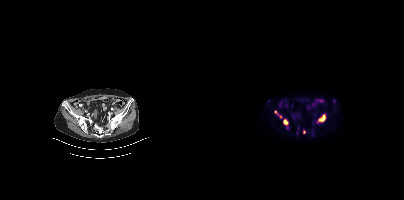
Left: CT. Right: PSMA PET, same axial level, [68Ga]Ga-PSMA-11 tracer. Slice position z = -1454 mm. PET matrix 200×200, 4.1 mm in-plane voxel size.
Coordinates are pixels of the whole 404×200 image, on the PET (right) panel. PSMA-avid tumor lesion bounding boxes:
| # | x0 | y0 | x1 | y1 |
|---|---|---|---|---|
| 1 | 319 | 115 | 325 | 121 |
| 2 | 283 | 119 | 287 | 125 |
Small PSMA-avid foci (2 to 4 PET voxels across) near (center x, center y): (276, 112); (334, 101); (304, 132); (268, 101); (280, 116).